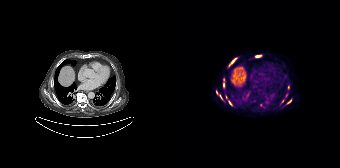
{"modality":"PSMA PET/CT","view":"axial","tracer":"18F-PSMA","image_size":[340,168],"boxes_on":"pet_panel","coord_format":"x0,y0,x1,y1","partial":true,"lesion_bboxes":[[229,57,237,66],[216,90,222,99],[255,55,261,57],[223,80,224,87],[228,100,232,105]],"small_foci_centers":[[226,97],[289,101],[288,87]]}